Left: CT. Right: PSMA PET, same axial level, 68Ga tracer. Acquired on Siemens Biograph mCT Flow 20.
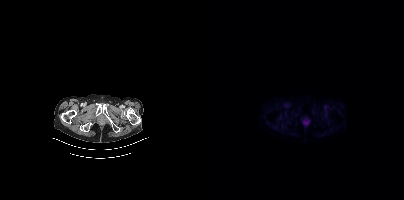
Negative for PSMA-avid disease on this slice.